Left: CT. Right: PSMA PET, same axial level, [18F]PSMA-1007 tracer.
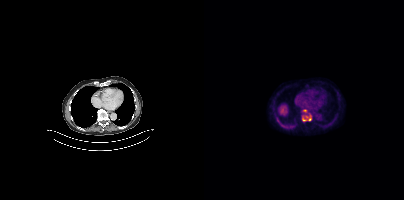
Coordinates are pixels of the whole 404×200 image, on the PET (right) panel. PSMA-avid tumor lesion bounding box (x1, y1, x2, y2): x1=302 y1=115 x2=311 y2=121. Small PSMA-avid focus (2 to 4 PET voxels across) near (center x, center y): (304, 110).